modality: PSMA PET/CT | tracer: [68Ga]Ga-PSMA-11 | view: axial
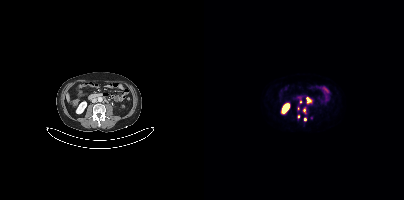
Coordinates are pixels of the whole 404×200 image, on the PET (right) panel. PSMA-avid tumor lesion bounding boxes (x0,y0,x1,y1): [303,107,306,112], [307,98,310,102]. Small PSMA-avid foci (2 to 4 PET voxels across) near (center x, center y): (311, 117), (298, 116), (298, 108), (300, 102), (304, 119).